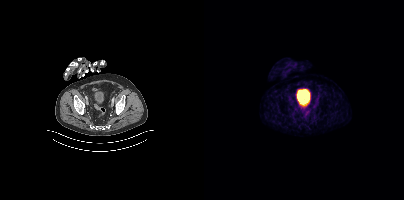
Technique: Two-panel axial: CT | PSMA PET, [68Ga]Ga-PSMA-11 tracer.
Findings: Negative for PSMA-avid disease on this slice.